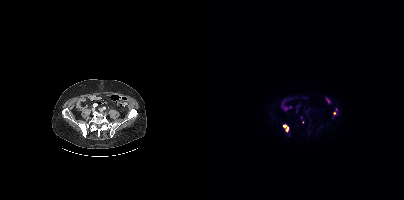
Coordinates are pixels of the whole 404×200 image, on the PET (right) panel. (showing 1 of 3 foci) PSMA-avid tumor lesion bounding box (x0,y0,x1,y1): [283,124,288,131].